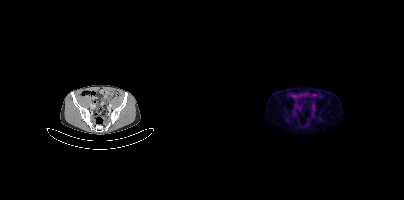
{"modality":"PSMA PET/CT","view":"axial","tracer":"18F","image_size":[404,200],"boxes_on":"pet_panel","coord_format":"x0,y0,x1,y1","lesion_bboxes":[],"small_foci_centers":[[296,108]]}